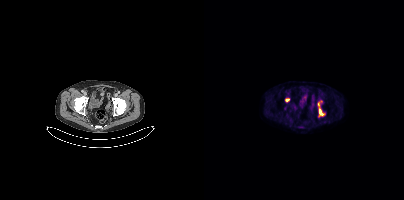
Two-panel axial: CT | PSMA PET, 18F-PSMA tracer. Acquired on Siemens Biograph mCT Flow 20. PET matrix 200×200, 4.1 mm in-plane voxel size.
Coordinates are pixels of the whole 404×200 image, on the PET (right) panel. PSMA-avid tumor lesion bounding boxes:
| # | x0 | y0 | x1 | y1 |
|---|---|---|---|---|
| 1 | 317 | 100 | 324 | 116 |
| 2 | 285 | 99 | 289 | 102 |